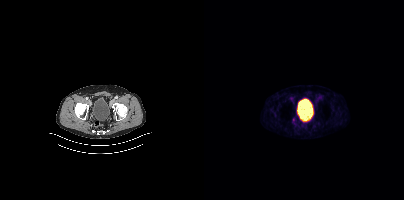
{"image_size":[404,200],"boxes_on":"pet_panel","coord_format":"x0,y0,x1,y1","lesion_bboxes":[],"small_foci_centers":[[293,120]],"modality":"PSMA PET/CT","view":"axial","tracer":"68Ga"}